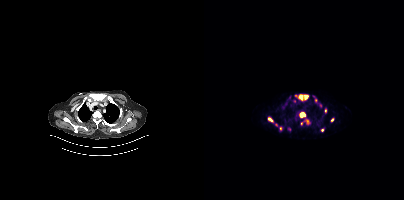
Coordinates are pixels of the whole 404×200 image, on the PET (right) panel. PSMA-avid tumor lesion bounding boxes (partial; 2 more foci not listed):
| # | x0 | y0 | x1 | y1 |
|---|---|---|---|---|
| 1 | 295 | 94 | 308 | 99 |
| 2 | 299 | 112 | 305 | 117 |
| 3 | 304 | 119 | 309 | 124 |
| 4 | 268 | 117 | 272 | 121 |
| 5 | 317 | 103 | 321 | 107 |
| 6 | 325 | 108 | 326 | 112 |
Small PSMA-avid foci (2 to 4 PET voxels across) near (center x, center y): (332, 119); (322, 130); (301, 123); (280, 128); (315, 100); (289, 129); (295, 116).
Left: CT. Right: PSMA PET, same axial level, [68Ga]Ga-PSMA-11 tracer. Acquired on Siemens Biograph mCT Flow 20. PET matrix 200×200, 4.1 mm in-plane voxel size.